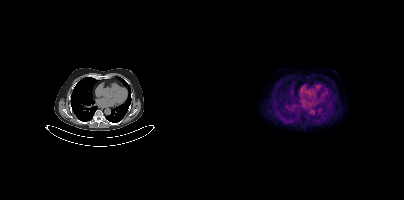
No PSMA-avid tumor lesions on this slice.